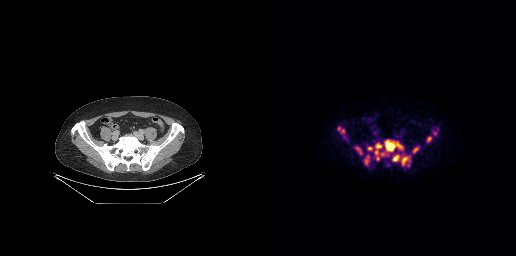
Coordinates are pixels of the whole 516×256 image, on the PET (right) panel. (showing 11 of 12 foci) PSMA-avid tumor lesion bounding boxes (x1, y1, x2, y2): x1=380 y1=139 x2=403 y2=156 | x1=392 y1=154 x2=410 y2=165 | x1=374 y1=142 x2=382 y2=160 | x1=355 y1=146 x2=362 y2=154 | x1=364 y1=155 x2=369 y2=164 | x1=338 y1=127 x2=344 y2=133 | x1=413 y1=147 x2=418 y2=153 | x1=427 y1=136 x2=431 y2=142 | x1=368 y1=147 x2=372 y2=150. Small PSMA-avid foci (2 to 4 PET voxels across) near (center x, center y): (435, 133) | (408, 165).